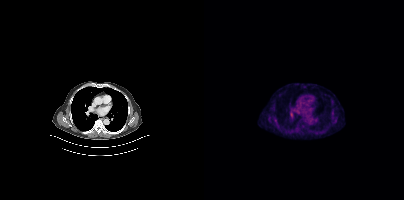
Findings: Only PSMA-avid lesion pieces thinner than 2 PET voxels on this slice (not listed).
- Left: CT. Right: PSMA PET, same axial level, 18F tracer
- slice position z = -573 mm